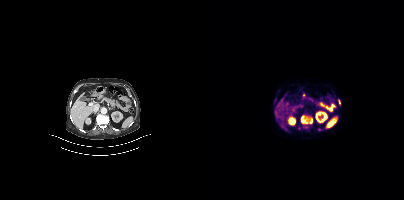
{"modality":"PSMA PET/CT","view":"axial","tracer":"68Ga-PSMA","image_size":[404,200],"boxes_on":"pet_panel","coord_format":"x0,y0,x1,y1","partial":true,"lesion_bboxes":[[301,115,312,128],[338,99,340,103]],"small_foci_centers":[[319,129]]}